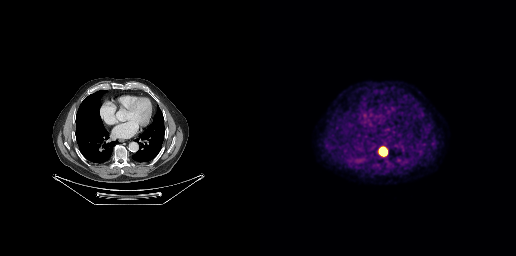
Coordinates are pixels of the whole 516×256 image, on the PET (right) panel. PSMA-avid tumor lesion bounding box (x0,y0,x1,y1): [379,147,387,155].